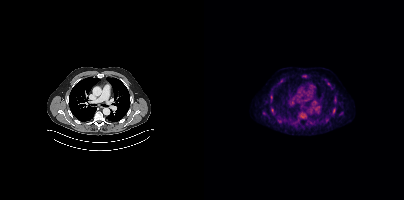
Technique: Two-panel axial: CT | PSMA PET, 18F-PSMA tracer. slice 328 of 454. PET matrix 200×200, 4.1 mm in-plane voxel size.
Findings: Coordinates are pixels of the whole 404×200 image, on the PET (right) panel. Small PSMA-avid foci (2 to 4 PET voxels across) near (center x, center y): (271, 96), (272, 109), (328, 83), (334, 110), (335, 100).